- Left: CT. Right: PSMA PET, same axial level, 18F tracer
- PET matrix 200×200, 4.1 mm in-plane voxel size
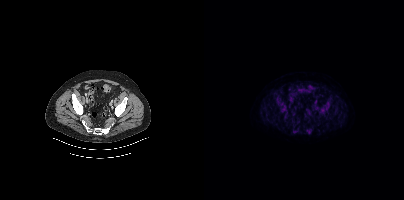
Findings: Coordinates are pixels of the whole 404×200 image, on the PET (right) panel. PSMA-avid tumor lesion bounding boxes (x1, y1, x2, y2): x1=280 y1=107 x2=287 y2=117; x1=320 y1=108 x2=326 y2=114; x1=276 y1=96 x2=281 y2=104; x1=307 y1=128 x2=311 y2=133. Small PSMA-avid focus (2 to 4 PET voxels across) near (center x, center y): (328, 103).